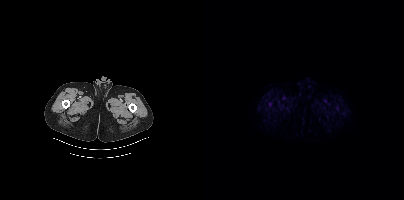
Left: CT. Right: PSMA PET, same axial level, 18F-PSMA tracer. Acquired on Siemens Biograph mCT Flow 20. Slice position z = -1501 mm. PET matrix 200×200, 4.1 mm in-plane voxel size. No tumor lesions annotated on this slice.